Technique: Left: CT. Right: PSMA PET, same axial level, [18F]PSMA-1007 tracer. slice position z = -822 mm. PET matrix 256×256, 2.7 mm in-plane voxel size.
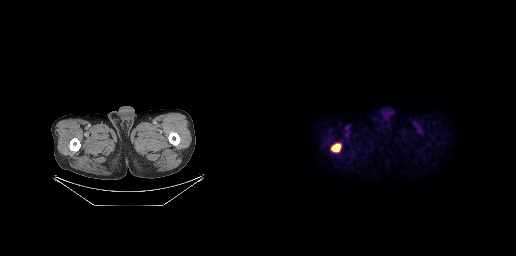
Findings: Coordinates are pixels of the whole 516×256 image, on the PET (right) panel. PSMA-avid tumor lesion bounding box (x0, y0)-(x1, y1): (330, 142)-(341, 152).